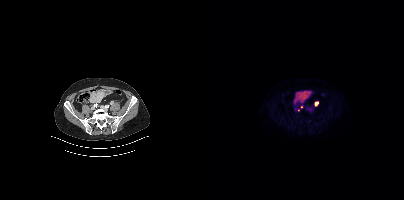
- Paired axial CT (left) and PSMA PET (right), 18F tracer
- acquired on Siemens Biograph mCT Flow 20
- slice 125 of 442
Findings: Coordinates are pixels of the whole 404×200 image, on the PET (right) panel. (showing 1 of 3 foci) PSMA-avid tumor lesion bounding box (x1, y1, x2, y2): x1=314 y1=101 x2=318 y2=106.